- Paired axial CT (left) and PSMA PET (right), 18F tracer
- slice 101 of 354
- PET matrix 200×200, 4.1 mm in-plane voxel size
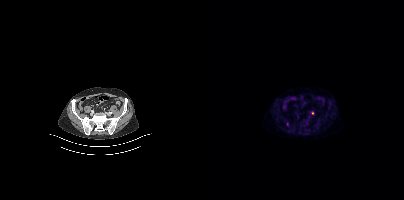
Findings: Only PSMA-avid lesion pieces thinner than 2 PET voxels on this slice (not listed).